modality: PSMA PET/CT | tracer: 18F-PSMA | view: axial | PET matrix: 200×200
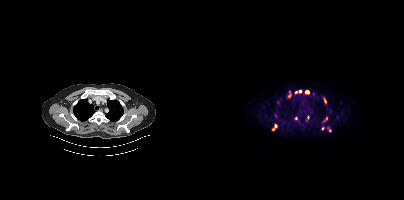
Coordinates are pixels of the whole 404×200 image, on the PET (right) panel. PSMA-avid tumor lesion bounding boxes (x1, y1, x2, y2): x1=305 y1=90 x2=309 y2=93; x1=324 y1=98 x2=326 y2=103; x1=324 y1=117 x2=327 y2=121. Small PSMA-avid foci (2 to 4 PET voxels across) near (center x, center y): (300, 91); (276, 125); (296, 92); (322, 128); (295, 118); (273, 129); (289, 95).